Paired axial CT (left) and PSMA PET (right), 18F-PSMA tracer. Acquired on Siemens Biograph mCT Flow 20. Slice 233 of 407.
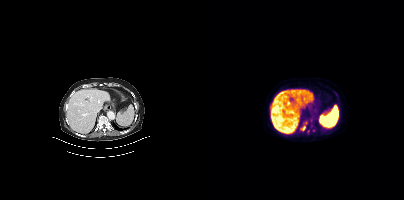
Coordinates are pixels of the whole 404×200 image, on the PET (right) panel. (showing 4 of 5 foci) PSMA-avid tumor lesion bounding boxes (x1, y1, x2, y2): x1=301 y1=126 x2=305 y2=130 / x1=307 y1=129 x2=309 y2=134. Small PSMA-avid foci (2 to 4 PET voxels across) near (center x, center y): (313, 130) / (311, 126).